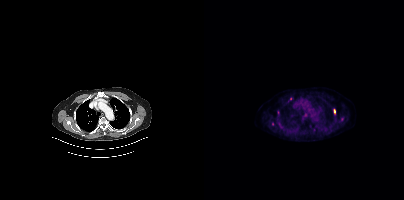
- Paired axial CT (left) and PSMA PET (right), 18F-PSMA tracer
- slice 308 of 407
- PET matrix 200×200, 4.1 mm in-plane voxel size
Findings: Coordinates are pixels of the whole 404×200 image, on the PET (right) panel. (showing 6 of 7 foci) PSMA-avid tumor lesion bounding box (x0, y0)-(x1, y1): (334, 109)-(335, 113). Small PSMA-avid foci (2 to 4 PET voxels across) near (center x, center y): (272, 123); (278, 112); (342, 118); (290, 98); (281, 126).